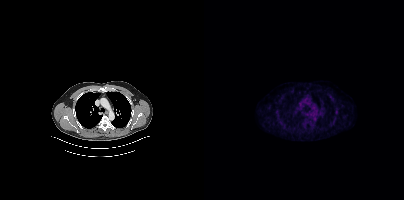
This slice has no annotated PSMA-avid lesion.
modality: PSMA PET/CT | tracer: 18F | view: axial | PET matrix: 200×200